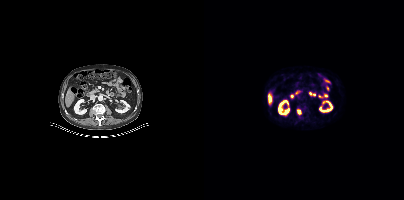
{"modality":"PSMA PET/CT","view":"axial","tracer":"18F-PSMA","image_size":[404,200],"boxes_on":"pet_panel","coord_format":"x0,y0,x1,y1","lesion_bboxes":[],"small_foci_centers":[[299,111]]}